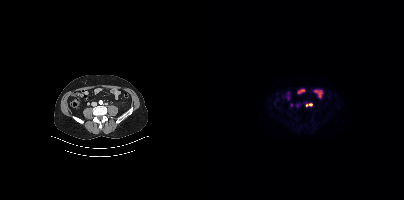
- Two-panel axial: CT | PSMA PET, 18F-PSMA tracer
- acquired on Siemens Biograph mCT Flow 20
- PET matrix 200×200, 4.1 mm in-plane voxel size
Findings: Coordinates are pixels of the whole 404×200 image, on the PET (right) panel. PSMA-avid tumor lesion bounding box (x1, y1, x2, y2): x1=306 y1=103 x2=312 y2=106.